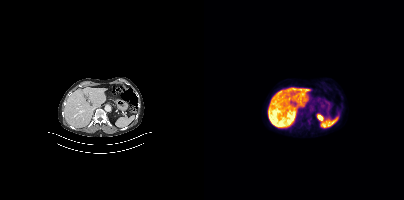
Findings: This slice has no annotated PSMA-avid lesion.
- Left: CT. Right: PSMA PET, same axial level, [18F]PSMA-1007 tracer
- acquired on Siemens Biograph mCT Flow 20
- slice 226 of 423